An anonymization step blacked out a rectangle over the head in this scan.
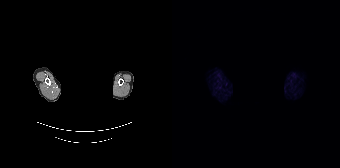
No PSMA-avid tumor lesions on this slice.